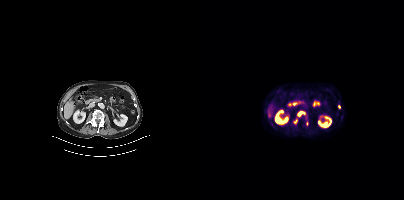
Two-panel axial: CT | PSMA PET, 18F tracer. Acquired on Siemens Biograph mCT Flow 20. Slice 186 of 413. PET matrix 200×200, 4.1 mm in-plane voxel size.
Coordinates are pixels of the whole 404×200 image, on the PET (right) panel. PSMA-avid tumor lesion bounding boxes (partial; 1 more focus not listed):
| # | x0 | y0 | x1 | y1 |
|---|---|---|---|---|
| 1 | 298 | 111 | 304 | 115 |
| 2 | 293 | 119 | 297 | 124 |
Small PSMA-avid focus (2 to 4 PET voxels across) near (center x, center y): (339, 106).